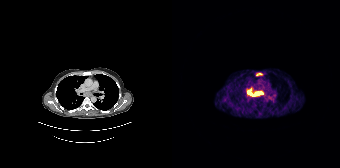
- Paired axial CT (left) and PSMA PET (right), 68Ga-PSMA tracer
- PET matrix 168×168, 4.1 mm in-plane voxel size
Findings: Coordinates are pixels of the whole 340×168 image, on the PET (right) panel. PSMA-avid tumor lesion bounding boxes (x1, y1, x2, y2): x1=247 y1=88 x2=265 y2=96; x1=256 y1=72 x2=262 y2=76.